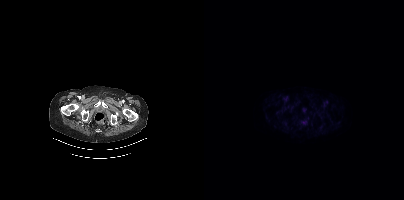
- Two-panel axial: CT | PSMA PET, 18F tracer
- PET matrix 200×200, 4.1 mm in-plane voxel size
Findings: Negative for PSMA-avid disease on this slice.